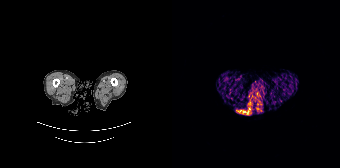
{"modality":"PSMA PET/CT","view":"axial","tracer":"[68Ga]Ga-PSMA-11","image_size":[340,168],"boxes_on":"pet_panel","coord_format":"x0,y0,x1,y1","psma_avid_lesions":false}